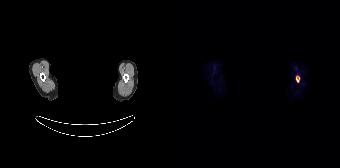
{"modality":"PSMA PET/CT","view":"axial","tracer":"18F-PSMA","image_size":[340,168],"boxes_on":"pet_panel","coord_format":"x0,y0,x1,y1","de-identification":"face masked with black rectangle","lesion_bboxes":[[296,76,299,82]]}